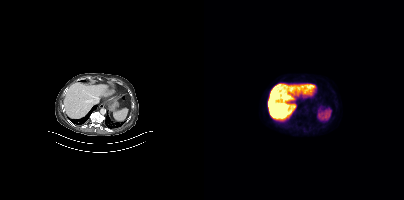
This slice has no annotated PSMA-avid lesion.